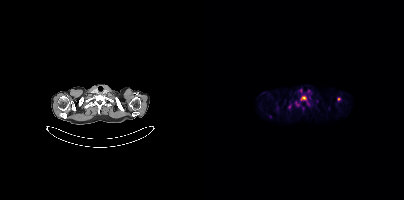
Paired axial CT (left) and PSMA PET (right), 18F-PSMA tracer. Acquired on Siemens Biograph mCT Flow 20. PET matrix 200×200, 4.1 mm in-plane voxel size. Coordinates are pixels of the whole 404×200 image, on the PET (right) panel. (showing 4 of 5 foci) PSMA-avid tumor lesion bounding boxes (x1, y1, x2, y2): x1=300 y1=95 x2=309 y2=105; x1=295 y1=102 x2=299 y2=106. Small PSMA-avid foci (2 to 4 PET voxels across) near (center x, center y): (338, 99); (308, 91).